Technique: Left: CT. Right: PSMA PET, same axial level, 18F tracer. acquired on Siemens Biograph mCT Flow 20. slice 82 of 429.
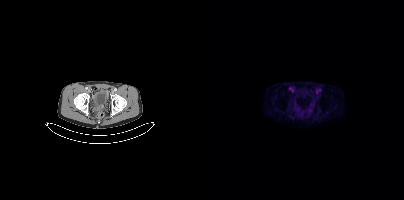
Findings: No PSMA-avid tumor lesions on this slice.